- Paired axial CT (left) and PSMA PET (right), 18F tracer
- acquired on Siemens Biograph mCT Flow 20
- slice 400 of 401
- face de-identified by blanking a block of the head
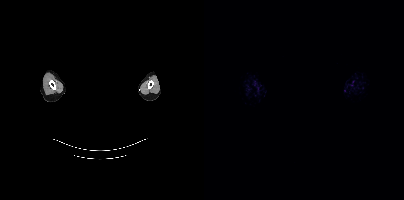
Findings: No tumor lesions annotated on this slice.